- Two-panel axial: CT | PSMA PET, 18F tracer
- acquired on Siemens Biograph mCT Flow 20
- slice position z = -302 mm
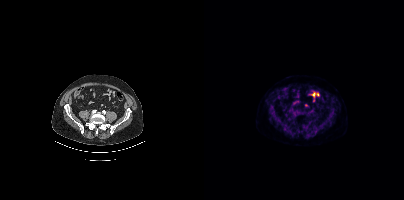
Findings: No PSMA-avid tumor lesions on this slice.